Technique: Two-panel axial: CT | PSMA PET, [18F]PSMA-1007 tracer. acquired on Siemens Biograph mCT Flow 20. PET matrix 200×200, 4.1 mm in-plane voxel size.
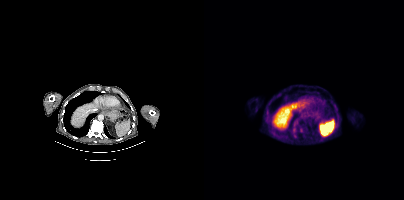
Findings: Coordinates are pixels of the whole 404×200 image, on the PET (right) panel. Small PSMA-avid focus (2 to 4 PET voxels across) near (center x, center y): (301, 130).